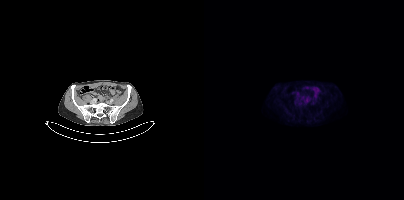
No PSMA-avid tumor lesions on this slice.